Technique: Paired axial CT (left) and PSMA PET (right), 18F-PSMA tracer.
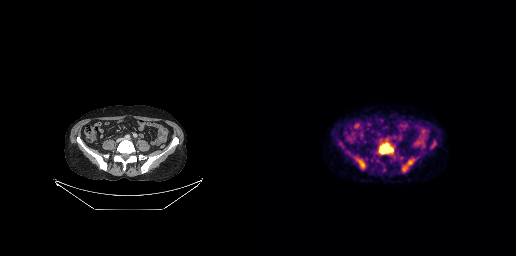
Findings: Coordinates are pixels of the whole 516×256 image, on the PET (right) panel. PSMA-avid tumor lesion bounding boxes (x0, y0)-(x1, y1): (379, 143)-(393, 153) / (402, 159)-(414, 171) / (357, 159)-(364, 168).